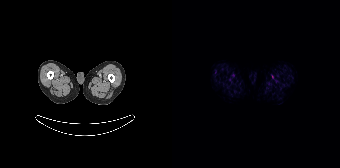
- Two-panel axial: CT | PSMA PET, 18F tracer
Findings: This slice has no annotated PSMA-avid lesion.